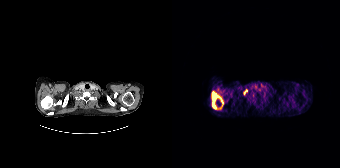
Left: CT. Right: PSMA PET, same axial level, 68Ga tracer. Slice position z = -140 mm. Coordinates are pixels of the whole 340×168 image, on the PET (right) panel. (showing 2 of 3 foci) PSMA-avid tumor lesion bounding boxes (x0, y0)-(x1, y1): (211, 91)-(223, 109) / (243, 89)-(247, 95).